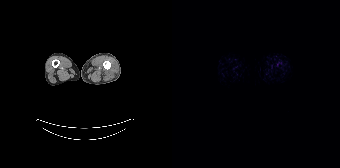
Paired axial CT (left) and PSMA PET (right), 18F-PSMA tracer. Acquired on Siemens Biograph 64-4R TruePoint. Slice position z = -1424 mm. PET matrix 168×168, 4.1 mm in-plane voxel size. Negative for PSMA-avid disease on this slice.